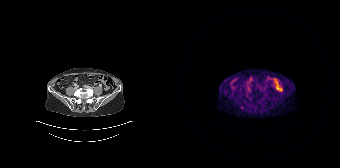
Technique: Left: CT. Right: PSMA PET, same axial level, [68Ga]Ga-PSMA-11 tracer. acquired on Siemens Biograph 64-4R TruePoint. PET matrix 168×168, 4.1 mm in-plane voxel size.
Findings: This slice has no annotated PSMA-avid lesion.